Technique: Left: CT. Right: PSMA PET, same axial level, [18F]PSMA-1007 tracer. slice 299 of 435.
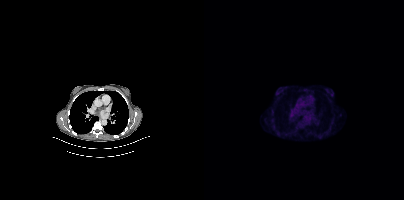
Findings: Negative for PSMA-avid disease on this slice.